Paired axial CT (left) and PSMA PET (right), [68Ga]Ga-PSMA-11 tracer. Acquired on Siemens Biograph mCT Flow 20. Slice position z = -1034 mm.
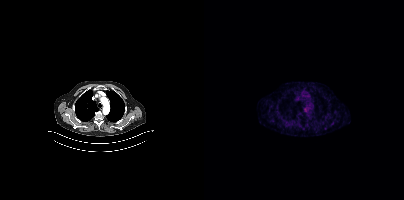
Negative for PSMA-avid disease on this slice.